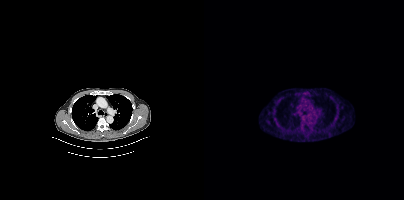
Left: CT. Right: PSMA PET, same axial level, 18F-PSMA tracer. Acquired on Siemens Biograph mCT Flow 20. Slice position z = -24 mm. Negative for PSMA-avid disease on this slice.